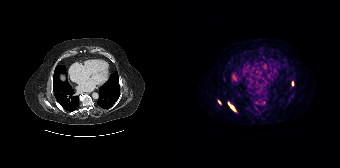
Coordinates are pixels of the whole 340×168 image, on the PET (right) panel. PSMA-avid tumor lesion bounding boxes:
| # | x0 | y0 | x1 | y1 |
|---|---|---|---|---|
| 1 | 228 | 102 | 235 | 111 |
Small PSMA-avid foci (2 to 4 PET voxels across) near (center x, center y): (292, 83); (219, 102).
Paired axial CT (left) and PSMA PET (right), [68Ga]Ga-PSMA-11 tracer. Acquired on Siemens Biograph 64-4R TruePoint.